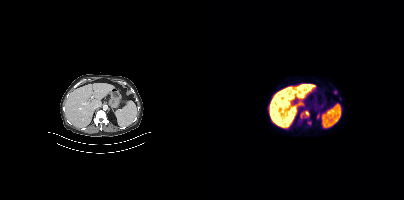
Left: CT. Right: PSMA PET, same axial level, 18F-PSMA tracer. Slice 216 of 413. Coordinates are pixels of the whole 404×200 image, on the PET (right) panel. PSMA-avid tumor lesion bounding box (x1, y1, x2, y2): x1=301 y1=111 x2=309 y2=117. Small PSMA-avid focus (2 to 4 PET voxels across) near (center x, center y): (309, 122).